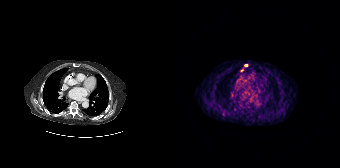
{"modality":"PSMA PET/CT","view":"axial","tracer":"68Ga","image_size":[340,168],"boxes_on":"pet_panel","coord_format":"x0,y0,x1,y1","lesion_bboxes":[],"small_foci_centers":[[242,70],[246,65]]}